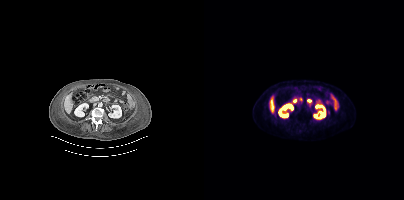
{"modality":"PSMA PET/CT","view":"axial","tracer":"[18F]PSMA-1007","image_size":[404,200],"boxes_on":"pet_panel","coord_format":"x0,y0,x1,y1","lesion_bboxes":[],"small_foci_centers":[[299,107]]}